Left: CT. Right: PSMA PET, same axial level, 18F-PSMA tracer.
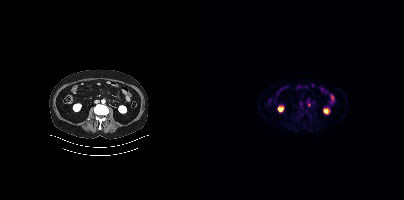
Only PSMA-avid lesion pieces thinner than 2 PET voxels on this slice (not listed).